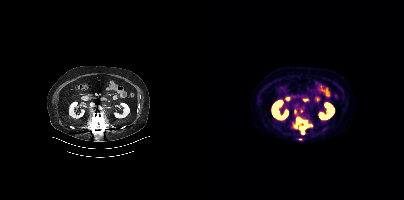
modality: PSMA PET/CT | tracer: 18F-PSMA | view: axial
Coordinates are pixels of the whole 404×200 image, on the PET (right) panel. (showing 7 of 8 foci) PSMA-avid tumor lesion bounding boxes (x0, y0)-(x1, y1): (299, 124)-(311, 129); (297, 117)-(302, 122); (294, 123)-(299, 128). Small PSMA-avid foci (2 to 4 PET voxels across) near (center x, center y): (301, 111); (305, 121); (295, 111); (302, 131).